A rectangle over the head was blacked out to remove identifiable facial features. Left: CT. Right: PSMA PET, same axial level, 68Ga tracer.
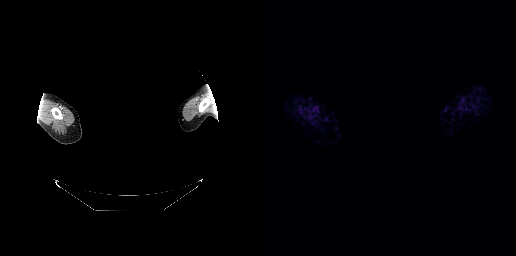
This slice has no annotated PSMA-avid lesion.